Technique: Paired axial CT (left) and PSMA PET (right), 18F-PSMA tracer. slice position z = -825 mm. PET matrix 256×256, 2.7 mm in-plane voxel size.
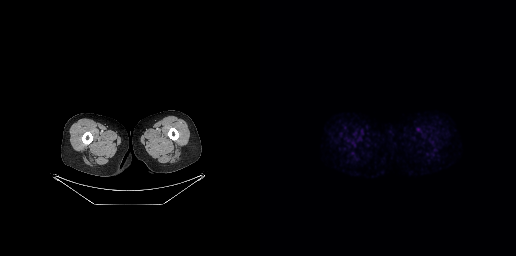
Findings: No PSMA-avid tumor lesions on this slice.